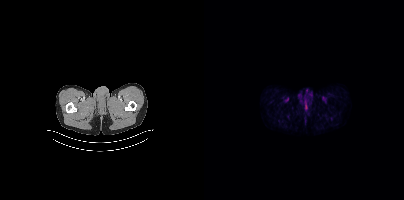
This slice has no annotated PSMA-avid lesion. Paired axial CT (left) and PSMA PET (right), [18F]PSMA-1007 tracer. Slice 29 of 413.